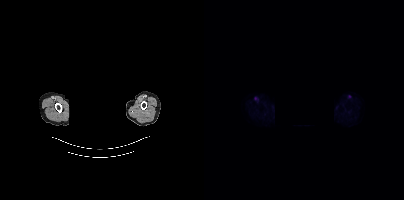
Findings: No tumor lesions annotated on this slice.
Technique: Paired axial CT (left) and PSMA PET (right), 18F-PSMA tracer. slice position z = -887 mm.
Note: The face region was removed for patient privacy by blanking a rectangle over the head.